Left: CT. Right: PSMA PET, same axial level, 18F tracer. Acquired on Siemens Biograph mCT Flow 20. PET matrix 200×200, 4.1 mm in-plane voxel size.
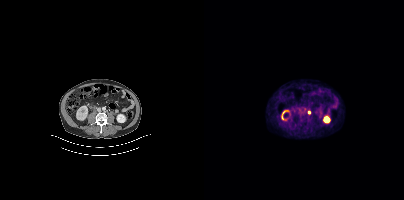
Coordinates are pixels of the whole 404×200 image, on the PET (right) panel. Small PSMA-avid focus (2 to 4 PET voxels across) near (center x, center y): (309, 112).